Left: CT. Right: PSMA PET, same axial level, 18F tracer. Slice position z = -635 mm. PET matrix 200×200, 4.1 mm in-plane voxel size.
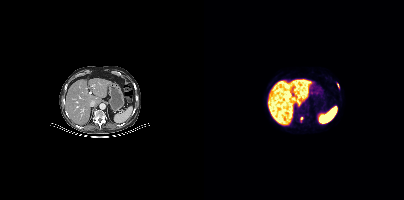
Coordinates are pixels of the whole 404×200 image, on the PET (right) panel. Small PSMA-avid foci (2 to 4 PET voxels across) near (center x, center y): (301, 118); (337, 84).